modality: PSMA PET/CT | tracer: [18F]PSMA-1007 | view: axial | PET matrix: 200×200
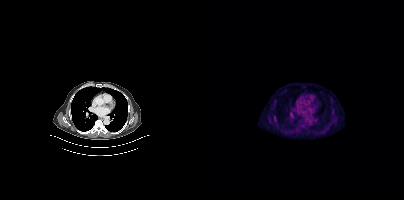
Coordinates are pixels of the whole 404×200 image, on the PET (right) panel. Small PSMA-avid focus (2 to 4 PET voxels across) near (center x, center y): (274, 118).